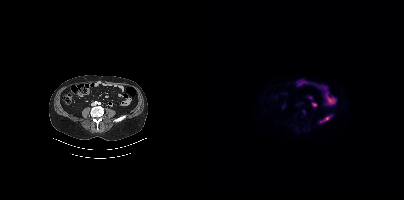
Left: CT. Right: PSMA PET, same axial level, [18F]PSMA-1007 tracer. Slice 169 of 450.
Coordinates are pixels of the whole 404×200 image, on the PET (right) panel. PSMA-avid tumor lesion bounding boxes:
| # | x0 | y0 | x1 | y1 |
|---|---|---|---|---|
| 1 | 324 | 117 | 328 | 120 |
Small PSMA-avid focus (2 to 4 PET voxels across) near (center x, center y): (303, 111).